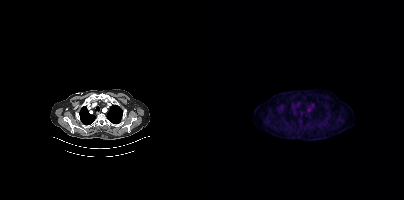
No tumor lesions annotated on this slice. Left: CT. Right: PSMA PET, same axial level, 18F-PSMA tracer. Slice 312 of 401.